modality: PSMA PET/CT | tracer: 18F-PSMA | view: axial
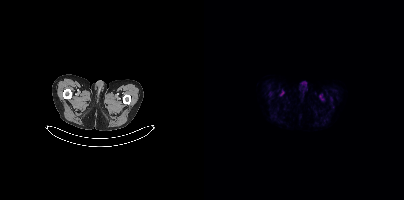
Negative for PSMA-avid disease on this slice.